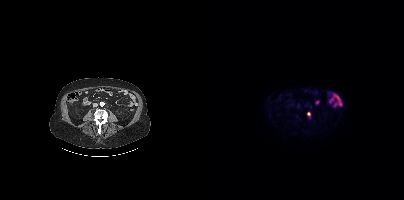
Two-panel axial: CT | PSMA PET, [18F]PSMA-1007 tracer. Coordinates are pixels of the whole 404×200 image, on the PET (right) panel. Small PSMA-avid focus (2 to 4 PET voxels across) near (center x, center y): (308, 113).